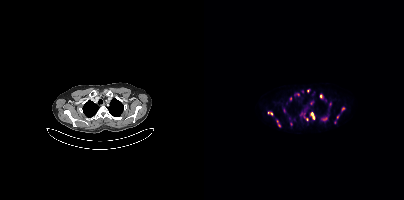
Technique: Two-panel axial: CT | PSMA PET, 18F tracer. acquired on Siemens Biograph mCT Flow 20. PET matrix 200×200, 4.1 mm in-plane voxel size.
Findings: Coordinates are pixels of the whole 404×200 image, on the PET (right) panel. (showing 15 of 17 foci) PSMA-avid tumor lesion bounding boxes (x0,y0,x1,y1): [321,114,328,120]; [310,113,315,119]; [341,107,345,111]; [320,94,322,98]. Small PSMA-avid foci (2 to 4 PET voxels across) near (center x, center y): (311, 102); (330, 103); (297, 94); (291, 123); (306, 118); (279, 125); (271, 114); (277, 121); (307, 90); (290, 98); (284, 110).